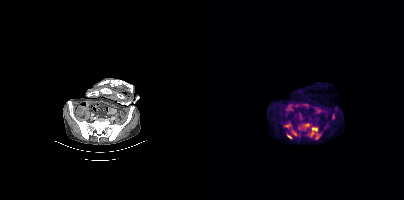
{"modality":"PSMA PET/CT","view":"axial","tracer":"18F-PSMA","image_size":[404,200],"boxes_on":"pet_panel","coord_format":"x0,y0,x1,y1","partial":true,"lesion_bboxes":[[307,126,321,139],[291,128,297,136],[303,123,309,128],[287,134,292,138],[332,114,334,118]],"small_foci_centers":[[287,125],[299,128]]}